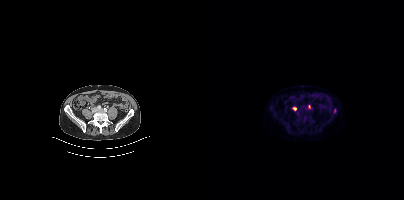
Coordinates are pixels of the whole 404×200 image, on the PET (right) panel. Small PSMA-avid foci (2 to 4 PET voxels across) near (center x, center y): (294, 108); (335, 110); (309, 106).